- Paired axial CT (left) and PSMA PET (right), 18F-PSMA tracer
- slice position z = -106 mm
- a region was redacted for de-identification by setting it to black
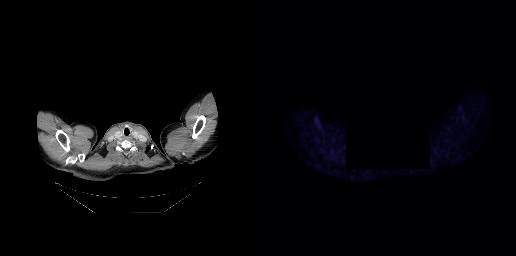
Findings: This slice has no annotated PSMA-avid lesion.